Face de-identified by blanking a block of the head.
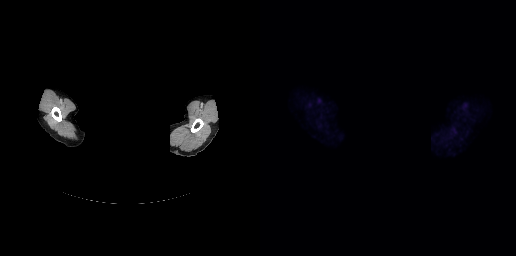
This slice has no annotated PSMA-avid lesion.